Technique: Two-panel axial: CT | PSMA PET, 68Ga-PSMA tracer. acquired on Siemens Biograph mCT Flow 20. slice position z = -902 mm.
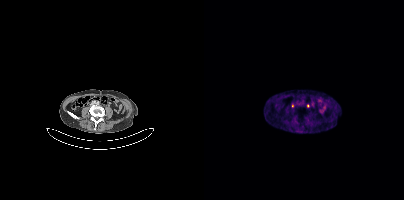
Findings: No tumor lesions annotated on this slice.